Paired axial CT (left) and PSMA PET (right), [18F]PSMA-1007 tracer. Acquired on Siemens Biograph mCT Flow 20. Slice position z = -258 mm. PET matrix 200×200, 4.1 mm in-plane voxel size. A rectangular block over the head has been blanked out for de-identification.
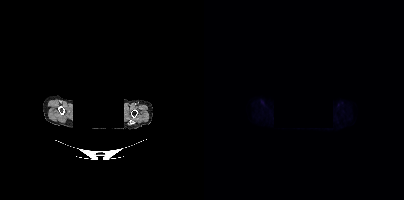
No PSMA-avid tumor lesions on this slice.